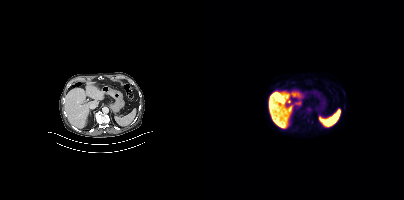
{"modality":"PSMA PET/CT","view":"axial","tracer":"18F-PSMA","image_size":[404,200],"boxes_on":"pet_panel","coord_format":"x0,y0,x1,y1","psma_avid_lesions":false}